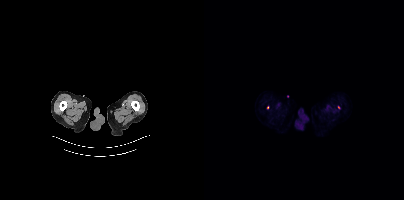
Left: CT. Right: PSMA PET, same axial level, 18F tracer. Slice position z = -974 mm. PET matrix 200×200, 4.1 mm in-plane voxel size. Coordinates are pixels of the whole 404×200 image, on the PET (right) panel. Small PSMA-avid foci (2 to 4 PET voxels across) near (center x, center y): (267, 107); (338, 107).